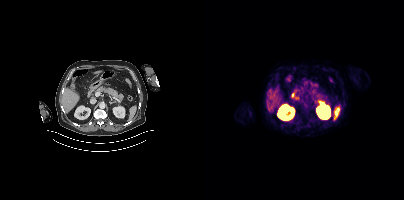
{"image_size":[404,200],"boxes_on":"pet_panel","coord_format":"x0,y0,x1,y1","psma_avid_lesions":false,"modality":"PSMA PET/CT","view":"axial","tracer":"68Ga"}